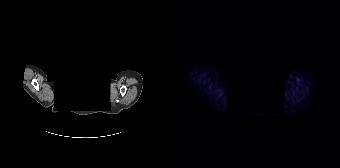
No tumor lesions annotated on this slice. The head region is masked for de-identification. Left: CT. Right: PSMA PET, same axial level, [18F]PSMA-1007 tracer. Acquired on Siemens Biograph 64-4R TruePoint. PET matrix 168×168, 4.1 mm in-plane voxel size.